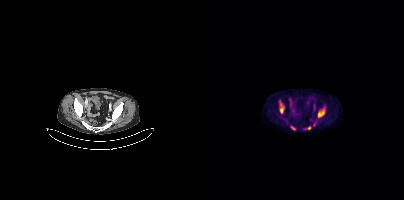
{"modality":"PSMA PET/CT","view":"axial","tracer":"18F","image_size":[404,200],"boxes_on":"pet_panel","coord_format":"x0,y0,x1,y1","lesion_bboxes":[[318,107,325,117],[279,101,284,113],[291,126,295,129]],"small_foci_centers":[[309,128]]}